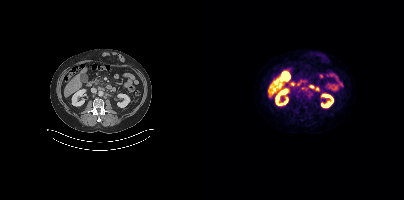
{"modality":"PSMA PET/CT","view":"axial","tracer":"18F-PSMA","image_size":[404,200],"boxes_on":"pet_panel","coord_format":"x0,y0,x1,y1","lesion_bboxes":[[306,96,310,99]],"small_foci_centers":[[297,95]]}